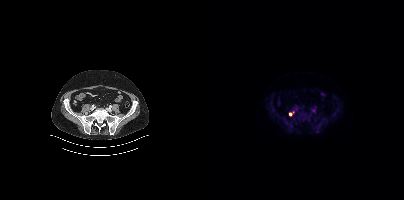
{"modality":"PSMA PET/CT","view":"axial","tracer":"18F","image_size":[404,200],"boxes_on":"pet_panel","coord_format":"x0,y0,x1,y1","partial":true,"lesion_bboxes":[],"small_foci_centers":[[290,113]]}